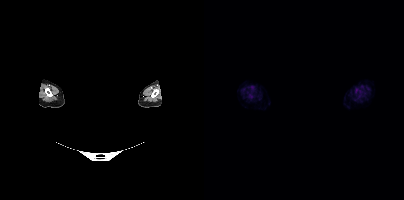
Any black rectangle over the head is a privacy mask, not anatomy.
Negative for PSMA-avid disease on this slice.